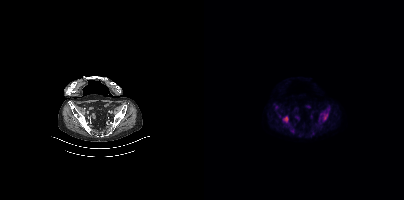
{"modality":"PSMA PET/CT","view":"axial","tracer":"18F-PSMA","image_size":[404,200],"boxes_on":"pet_panel","coord_format":"x0,y0,x1,y1","lesion_bboxes":[[283,116,288,122],[324,114,327,119]]}